Technique: Two-panel axial: CT | PSMA PET, 68Ga tracer. PET matrix 200×200, 4.1 mm in-plane voxel size.
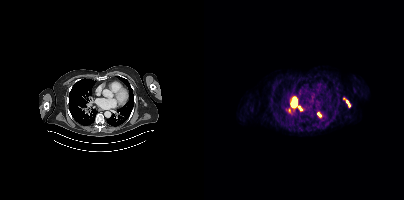
Findings: Coordinates are pixels of the whole 404×200 image, on the PET (right) panel. PSMA-avid tumor lesion bounding boxes (x0,y0,x1,y1): [291,97,296,106]; [317,113,321,116]; [346,100,349,106]. Small PSMA-avid foci (2 to 4 PET voxels across) near (center x, center y): (288, 109); (300, 107).